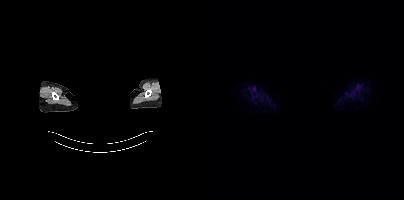
{"modality":"PSMA PET/CT","view":"axial","tracer":"[18F]PSMA-1007","image_size":[404,200],"boxes_on":"pet_panel","coord_format":"x0,y0,x1,y1","redaction":"head region blacked out before release","psma_avid_lesions":false}